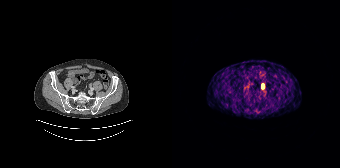
Findings: Coordinates are pixels of the whole 340×168 image, on the PET (right) panel. PSMA-avid tumor lesion bounding box (x1, y1, x2, y2): x1=261 y1=84 x2=264 y2=88.
Technique: Two-panel axial: CT | PSMA PET, 68Ga-PSMA tracer. PET matrix 168×168, 4.1 mm in-plane voxel size.